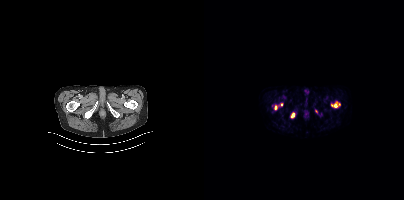
{"modality":"PSMA PET/CT","view":"axial","tracer":"[18F]PSMA-1007","image_size":[404,200],"boxes_on":"pet_panel","coord_format":"x0,y0,x1,y1","partial":true,"lesion_bboxes":[[331,102,337,107],[291,113,294,117],[275,105,276,109]],"small_foci_centers":[[316,111],[281,104]]}